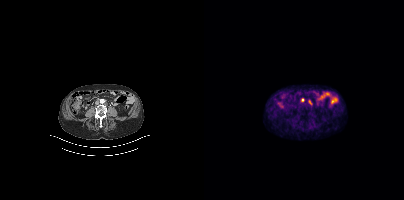
Paired axial CT (left) and PSMA PET (right), 68Ga tracer. Slice 145 of 405. Coordinates are pixels of the whole 404×200 image, on the PET (right) panel. Small PSMA-avid focus (2 to 4 PET voxels across) near (center x, center y): (302, 100).